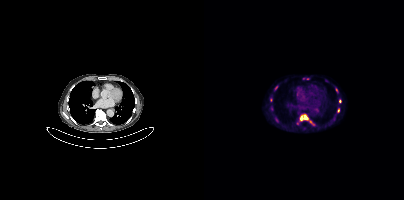
Findings: Coordinates are pixels of the whole 404×200 image, on the PET (right) panel. (showing 3 of 5 foci) PSMA-avid tumor lesion bounding box (x0, y0)-(x1, y1): (300, 114)-(314, 125). Small PSMA-avid foci (2 to 4 PET voxels across) near (center x, center y): (339, 101) | (338, 110).
Technique: Left: CT. Right: PSMA PET, same axial level, 18F-PSMA tracer.